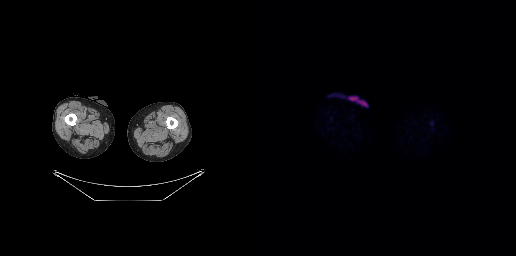
This slice has no annotated PSMA-avid lesion. Two-panel axial: CT | PSMA PET, [18F]PSMA-1007 tracer. Slice 12 of 299. PET matrix 256×256, 2.7 mm in-plane voxel size.